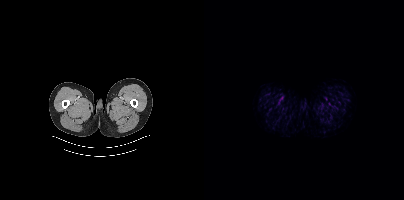
{"image_size":[404,200],"boxes_on":"pet_panel","coord_format":"x0,y0,x1,y1","psma_avid_lesions":false,"modality":"PSMA PET/CT","view":"axial","tracer":"[18F]PSMA-1007"}